Two-panel axial: CT | PSMA PET, [18F]PSMA-1007 tracer. Acquired on Siemens Biograph mCT Flow 20. PET matrix 200×200, 4.1 mm in-plane voxel size.
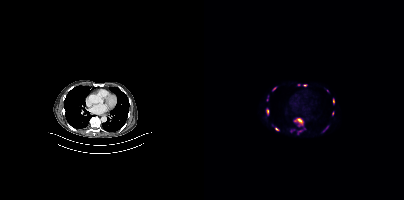
Coordinates are pixels of the whole 404×200 image, on the PET (right) panel. PSMA-avid tumor lesion bounding boxes (partial; 4 more foci not listed):
| # | x0 | y0 | x1 | y1 |
|---|---|---|---|---|
| 1 | 294 | 118 | 303 | 126 |
| 2 | 266 | 108 | 269 | 113 |
| 3 | 298 | 130 | 302 | 134 |
| 4 | 323 | 126 | 328 | 131 |
| 5 | 333 | 99 | 334 | 103 |
Small PSMA-avid foci (2 to 4 PET voxels across) near (center x, center y): (304, 85); (276, 129); (273, 89); (332, 113); (298, 84); (304, 128).